Left: CT. Right: PSMA PET, same axial level, [18F]PSMA-1007 tracer. Acquired on Siemens Biograph mCT Flow 20. Slice position z = -752 mm. PET matrix 200×200, 4.1 mm in-plane voxel size.
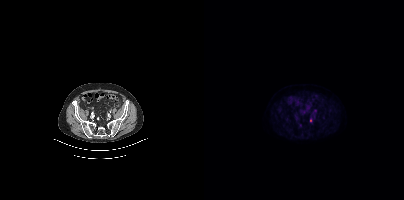
Coordinates are pixels of the whole 404×200 image, on the PET (right) panel. Small PSMA-avid focus (2 to 4 PET voxels across) near (center x, center y): (315, 110).